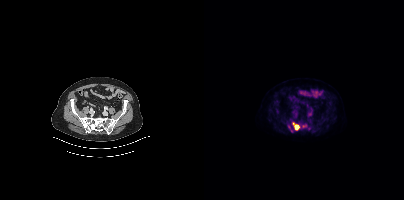
Technique: Paired axial CT (left) and PSMA PET (right), 18F tracer. acquired on Siemens Biograph mCT Flow 20. slice 97 of 381. PET matrix 200×200, 4.1 mm in-plane voxel size.
Findings: Coordinates are pixels of the whole 404×200 image, on the PET (right) panel. (showing 2 of 3 foci) PSMA-avid tumor lesion bounding box (x0, y0)-(x1, y1): (292, 122)-(300, 130). Small PSMA-avid focus (2 to 4 PET voxels across) near (center x, center y): (303, 126).